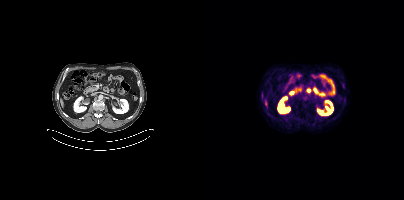
- Two-panel axial: CT | PSMA PET, 18F-PSMA tracer
Findings: Negative for PSMA-avid disease on this slice.